Technique: Left: CT. Right: PSMA PET, same axial level, [18F]PSMA-1007 tracer. slice 324 of 444.
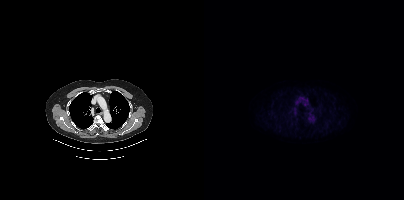
Findings: This slice has no annotated PSMA-avid lesion.